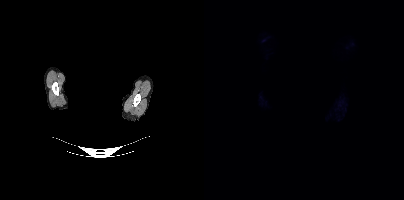
{"modality":"PSMA PET/CT","view":"axial","tracer":"18F","image_size":[404,200],"boxes_on":"pet_panel","coord_format":"x0,y0,x1,y1","psma_avid_lesions":false,"redaction":"face masked with black rectangle"}